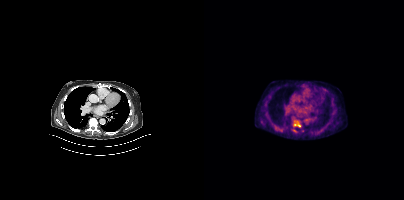
Coordinates are pixels of the whole 404×200 image, on the PET (right) panel. PSMA-avid tumor lesion bounding box (x0,y0,x1,y1): [296,123,300,127].